modality: PSMA PET/CT | tracer: 68Ga-PSMA | view: axial | PET matrix: 256×256
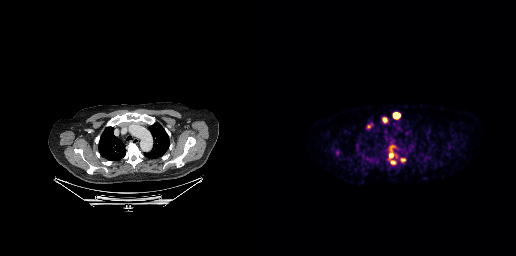
Coordinates are pixels of the whole 516×256 image, on the PET (right) panel. PSMA-avid tumor lesion bounding boxes (x0, y0)-(x1, y1): (393, 112)-(400, 118) | (382, 117)-(387, 121) | (389, 153)-(393, 157) | (391, 161)-(395, 163). Small PSMA-avid focus (2 to 4 PET voxels across) near (center x, center y): (402, 159).